Technique: Left: CT. Right: PSMA PET, same axial level, 18F-PSMA tracer. acquired on Siemens Biograph mCT Flow 20. slice 293 of 344.
Note: Facial anatomy redacted by setting a rectangular region of the head to black.
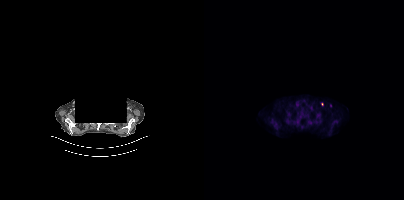
Findings: Coordinates are pixels of the whole 404×200 image, on the PET (right) panel. Small PSMA-avid foci (2 to 4 PET voxels across) near (center x, center y): (330, 105) | (322, 104).